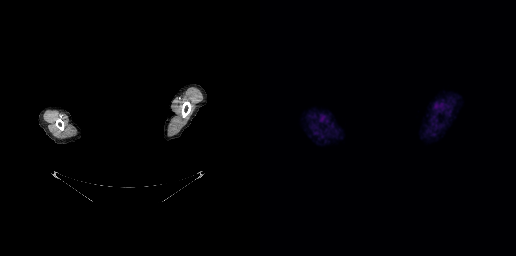
Technique: Left: CT. Right: PSMA PET, same axial level, 18F tracer. acquired on GE Discovery 690. PET matrix 256×256, 2.7 mm in-plane voxel size.
Note: A rectangle over the head was blacked out to remove identifiable facial features.
Findings: This slice has no annotated PSMA-avid lesion.